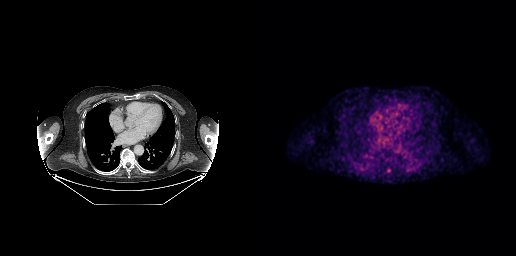
Only PSMA-avid lesion pieces thinner than 2 PET voxels on this slice (not listed).